- Two-panel axial: CT | PSMA PET, 68Ga-PSMA tracer
- acquired on Siemens Biograph 64-4R TruePoint
- PET matrix 168×168, 4.1 mm in-plane voxel size
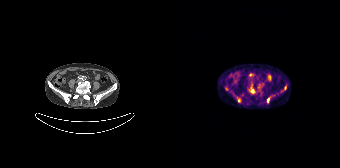
Findings: Coordinates are pixels of the whole 340×168 image, on the PET (right) panel. (showing 6 of 7 foci) PSMA-avid tumor lesion bounding boxes (x0,y0,x1,y1): [249,87,254,93]; [267,98,269,102]; [257,90,261,95]. Small PSMA-avid foci (2 to 4 PET voxels across) near (center x, center y): (226, 88); (239, 100); (285, 88).